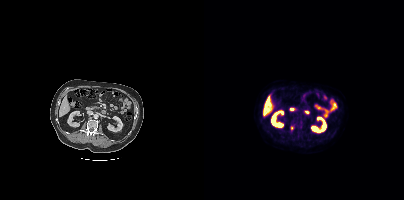
{"modality":"PSMA PET/CT","view":"axial","tracer":"[18F]PSMA-1007","image_size":[404,200],"boxes_on":"pet_panel","coord_format":"x0,y0,x1,y1","lesion_bboxes":[],"small_foci_centers":[[292,127]]}